Two-panel axial: CT | PSMA PET, 18F tracer. Slice 228 of 393.
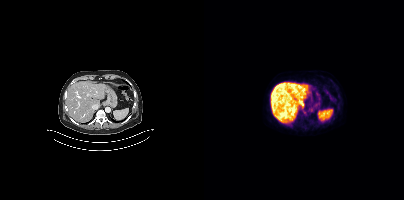
Coordinates are pixels of the whole 404×200 image, on the PET (right) panel. Small PSMA-avid focus (2 to 4 PET voxels across) near (center x, center y): (304, 112).